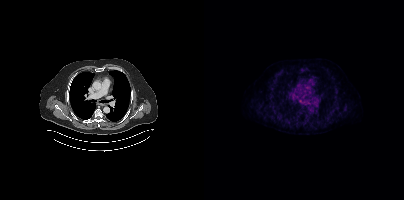
- Left: CT. Right: PSMA PET, same axial level, 18F-PSMA tracer
- acquired on Siemens Biograph mCT Flow 20
Findings: Coordinates are pixels of the whole 404×200 image, on the PET (right) panel. PSMA-avid tumor lesion bounding box (x0,y0,x1,y1): [330,109,334,113].